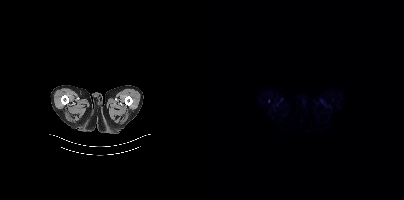
Coordinates are pixels of the whole 404×200 image, on the PET (right) panel. Small PSMA-avid focus (2 to 4 PET voxels across) near (center x, center y): (268, 100). Two-panel axial: CT | PSMA PET, [18F]PSMA-1007 tracer. Acquired on Siemens Biograph mCT Flow 20. Slice position z = -1038 mm.